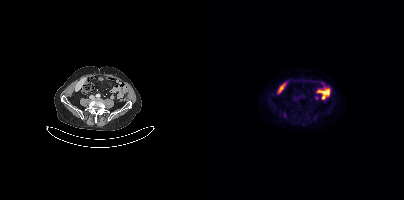
{"modality":"PSMA PET/CT","view":"axial","tracer":"[18F]PSMA-1007","image_size":[404,200],"boxes_on":"pet_panel","coord_format":"x0,y0,x1,y1","psma_avid_lesions":false}